Technique: Paired axial CT (left) and PSMA PET (right), 68Ga-PSMA tracer. PET matrix 256×256, 2.7 mm in-plane voxel size.
Note: Facial anatomy redacted by setting a rectangular region of the head to black.
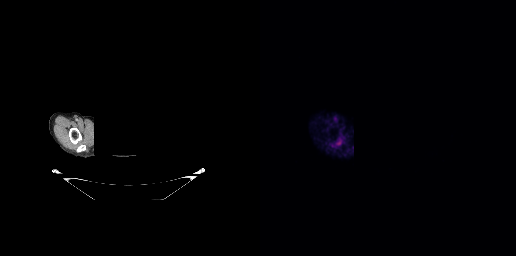
Findings: This slice has no annotated PSMA-avid lesion.